Technique: Two-panel axial: CT | PSMA PET, 68Ga-PSMA tracer. acquired on Siemens Biograph 64-4R TruePoint.
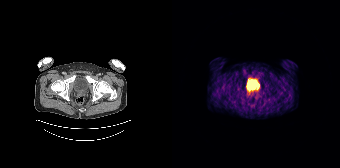
Findings: Only PSMA-avid lesion pieces thinner than 2 PET voxels on this slice (not listed).